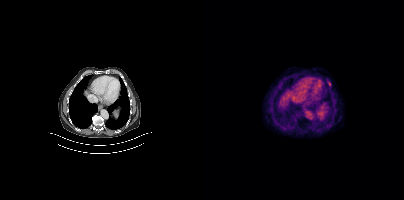
Left: CT. Right: PSMA PET, same axial level, 18F tracer. Slice position z = -444 mm. Coordinates are pixels of the whole 404×200 image, on the PET (right) panel. PSMA-avid tumor lesion bounding box (x0,y0,x1,y1): [327,81,330,86].